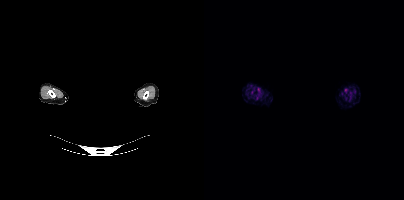
Negative for PSMA-avid disease on this slice. Two-panel axial: CT | PSMA PET, 18F-PSMA tracer. Acquired on Siemens Biograph mCT Flow 20. PET matrix 200×200, 4.1 mm in-plane voxel size. An anonymization step blacked out a rectangle over the head in this scan.